An anonymization step blacked out a rectangle over the head in this scan.
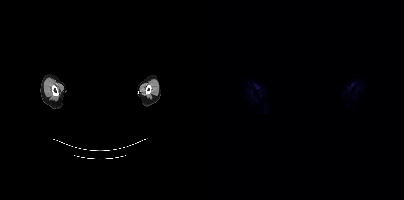
No PSMA-avid tumor lesions on this slice.